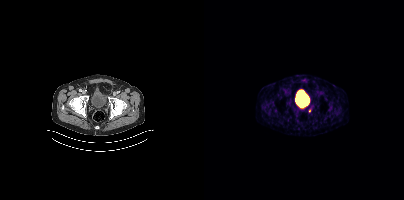
{"image_size":[404,200],"boxes_on":"pet_panel","coord_format":"x0,y0,x1,y1","lesion_bboxes":[],"small_foci_centers":[[309,110]],"modality":"PSMA PET/CT","view":"axial","tracer":"68Ga-PSMA"}